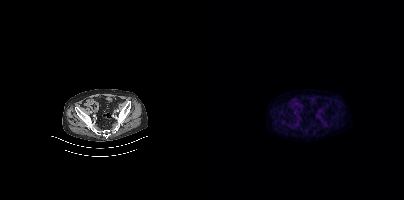
- Left: CT. Right: PSMA PET, same axial level, 18F tracer
Findings: Negative for PSMA-avid disease on this slice.